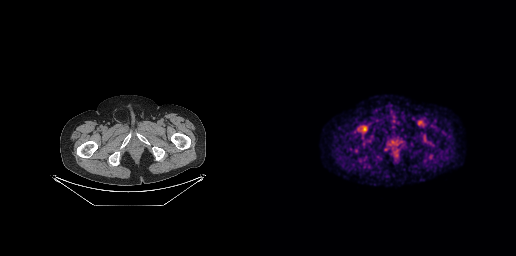
Negative for PSMA-avid disease on this slice. Left: CT. Right: PSMA PET, same axial level, 18F tracer. Acquired on GE Discovery 690. Slice 44 of 263. PET matrix 256×256, 2.7 mm in-plane voxel size.